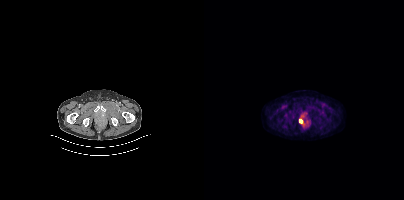
Two-panel axial: CT | PSMA PET, [18F]PSMA-1007 tracer. Slice position z = -1013 mm. PET matrix 200×200, 4.1 mm in-plane voxel size. Coordinates are pixels of the whole 404×200 image, on the PET (right) panel. PSMA-avid tumor lesion bounding box (x0,y0,x1,y1): [299,119,302,123].